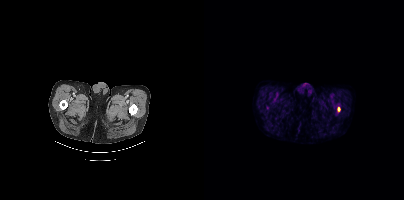
Findings: Coordinates are pixels of the whole 404×200 image, on the PET (right) panel. Small PSMA-avid focus (2 to 4 PET voxels across) near (center x, center y): (338, 109).
Technique: Left: CT. Right: PSMA PET, same axial level, [18F]PSMA-1007 tracer. slice 44 of 448.